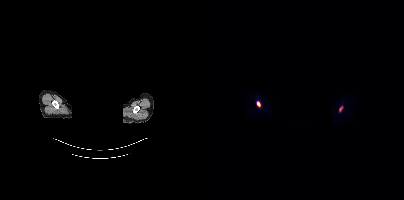
Coordinates are pixels of the whole 404×200 image, on the PET (right) panel. PSMA-avid tumor lesion bounding box (x0,y0,x1,y1): [257,102,260,106]. Small PSMA-avid focus (2 to 4 PET voxels across) near (center x, center y): (340, 109).
A rectangular block over the head has been blanked out for de-identification.